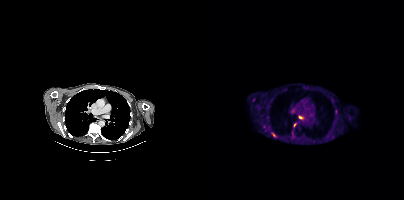
Coordinates are pixels of the whole 404×200 image, on the PET (right) panel. (showing 3 of 4 foci) PSMA-avid tumor lesion bounding box (x1, y1, x2, y2): x1=293 y1=123 x2=296 y2=127. Small PSMA-avid foci (2 to 4 PET voxels across) near (center x, center y): (273, 134) / (267, 117).